Paired axial CT (left) and PSMA PET (right), 18F-PSMA tracer. Acquired on Siemens Biograph mCT Flow 20. Slice 385 of 462. PET matrix 200×200, 4.1 mm in-plane voxel size.
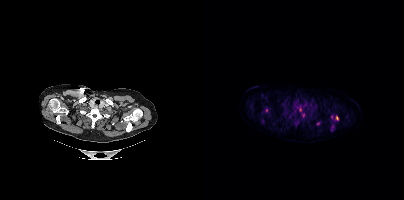
Coordinates are pixels of the whole 404×200 image, on the PET (right) panel. PSMA-avid tumor lesion bounding boxes (x0, y0)-(x1, y1): (336, 116)-(338, 120); (302, 113)-(304, 117). Small PSMA-avid foci (2 to 4 PET voxels across) near (center x, center y): (300, 109); (266, 110); (318, 123); (331, 116).